Left: CT. Right: PSMA PET, same axial level, 18F-PSMA tracer. PET matrix 200×200, 4.1 mm in-plane voxel size.
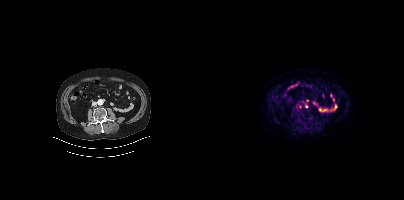
Only PSMA-avid lesion pieces thinner than 2 PET voxels on this slice (not listed).